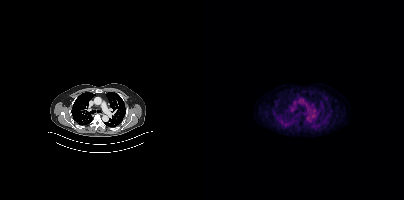
modality: PSMA PET/CT | tracer: 18F-PSMA | view: axial | PET matrix: 200×200
No tumor lesions annotated on this slice.